- Left: CT. Right: PSMA PET, same axial level, [18F]PSMA-1007 tracer
- slice 275 of 356
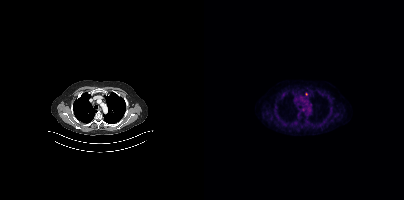
Findings: Coordinates are pixels of the whole 404×200 image, on the PET (right) panel. Small PSMA-avid focus (2 to 4 PET voxels across) near (center x, center y): (306, 93).